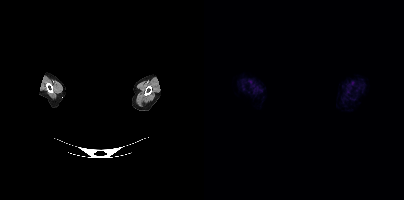
{"modality":"PSMA PET/CT","view":"axial","tracer":"18F-PSMA","image_size":[404,200],"boxes_on":"pet_panel","coord_format":"x0,y0,x1,y1","deidentification":"privacy mask over head","psma_avid_lesions":false}